modality: PSMA PET/CT | tracer: 18F-PSMA | view: axial
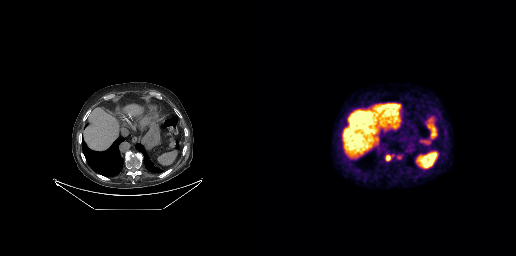
Coordinates are pixels of the whole 516×256 image, on the PET (right) panel. (showing 1 of 2 foci) PSMA-avid tumor lesion bounding box (x0,y0,x1,y1): [386,155,390,160].